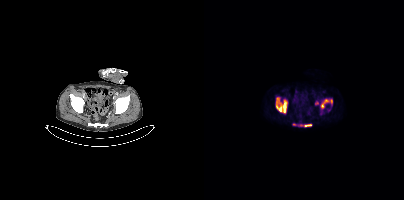
Coordinates are pixels of the whole 404×200 image, on the PET (right) panel. PSMA-avid tumor lesion bounding boxes (x0, y0)-(x1, y1): (275, 96)-(288, 113) | (320, 99)-(332, 108) | (298, 124)-(311, 127). Small PSMA-avid foci (2 to 4 PET voxels across) near (center x, center y): (316, 103) | (294, 124).